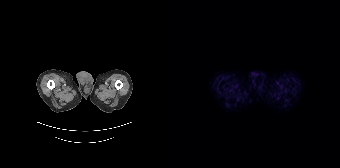
No tumor lesions annotated on this slice. Paired axial CT (left) and PSMA PET (right), 68Ga-PSMA tracer.